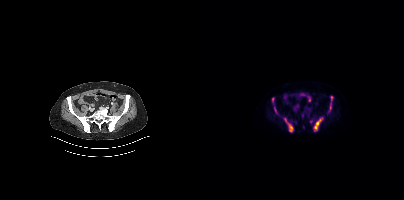
Paired axial CT (left) and PSMA PET (right), 18F tracer.
Coordinates are pixels of the whole 404×200 image, on the PET (right) panel. PSMA-avid tumor lesion bounding boxes:
| # | x0 | y0 | x1 | y1 |
|---|---|---|---|---|
| 1 | 313 | 117 | 322 | 131 |
| 2 | 284 | 118 | 293 | 132 |
| 3 | 331 | 96 | 332 | 100 |
| 4 | 274 | 107 | 276 | 112 |
Small PSMA-avid foci (2 to 4 PET voxels across) near (center x, center y): (273, 99); (330, 107); (310, 121).